Left: CT. Right: PSMA PET, same axial level, [18F]PSMA-1007 tracer. Acquired on Siemens Biograph mCT Flow 20. PET matrix 200×200, 4.1 mm in-plane voxel size.
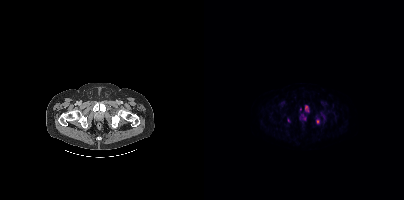
Coordinates are pixels of the whole 404×200 image, on the PET (right) panel. (showing 4 of 5 foci) PSMA-avid tumor lesion bounding box (x1, y1, x2, y2): x1=305 y1=105 x2=308 y2=111. Small PSMA-avid foci (2 to 4 PET voxels across) near (center x, center y): (303, 117); (288, 120); (317, 121).